An anonymization step blacked out a rectangle over the head in this scan.
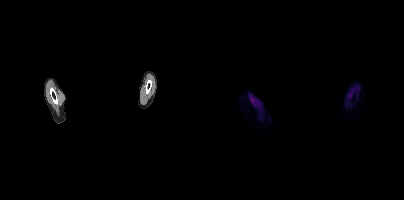
No PSMA-avid tumor lesions on this slice.